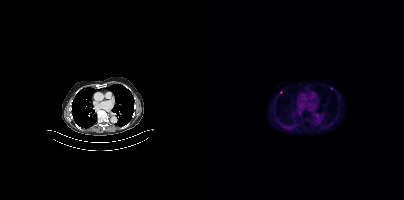
Findings: Coordinates are pixels of the whole 404×200 image, on the PET (right) panel. (showing 2 of 3 foci) Small PSMA-avid foci (2 to 4 PET voxels across) near (center x, center y): (331, 88), (280, 92).
Technique: Paired axial CT (left) and PSMA PET (right), 18F-PSMA tracer. PET matrix 200×200, 4.1 mm in-plane voxel size.